- head region blanked for anonymization (face removed)
- Left: CT. Right: PSMA PET, same axial level, 68Ga-PSMA tracer
- slice 180 of 189
- PET matrix 256×256, 2.7 mm in-plane voxel size
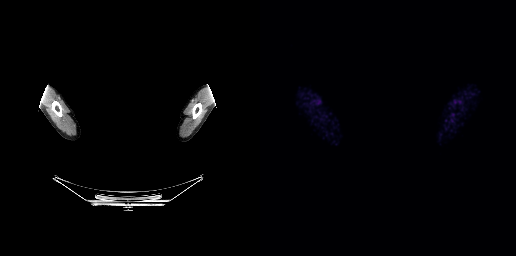
Findings: This slice has no annotated PSMA-avid lesion.